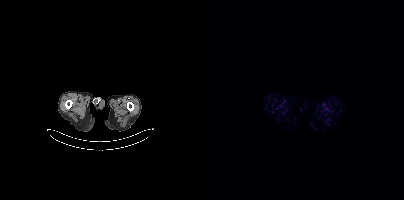
Two-panel axial: CT | PSMA PET, 18F-PSMA tracer. Acquired on Siemens Biograph mCT Flow 20. Slice position z = -1076 mm. This slice has no annotated PSMA-avid lesion.